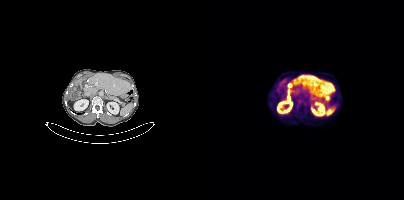
{"modality":"PSMA PET/CT","view":"axial","tracer":"18F-PSMA","image_size":[404,200],"boxes_on":"pet_panel","coord_format":"x0,y0,x1,y1","psma_avid_lesions":false}